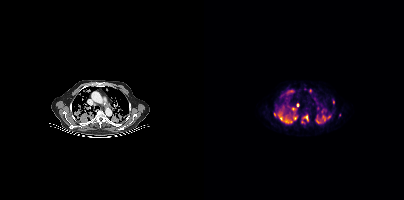
modality: PSMA PET/CT | tracer: 18F-PSMA | view: axial
Coordinates are pixels of the whole 404×200 image, on the PET (right) panel. (showing 13 of 17 foci) PSMA-avid tumor lesion bounding boxes (x0,y0,x1,y1): [277,110,291,123], [292,113,297,120], [287,90,292,94], [287,105,294,110], [322,115,325,121], [304,115,308,120], [316,119,320,123]. Small PSMA-avid foci (2 to 4 PET voxels across) near (center x, center y): (310, 90), (297, 104), (274, 114), (333, 101), (328, 117), (339, 114).